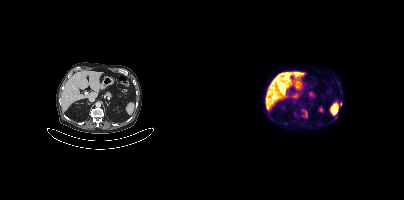
Coordinates are pixels of the whole 404×200 image, on the PET (right) panel. (showing 1 of 2 foci) Small PSMA-avid focus (2 to 4 PET voxels across) near (center x, center y): (340, 103).